- Paired axial CT (left) and PSMA PET (right), 18F tracer
- acquired on Siemens Biograph mCT Flow 20
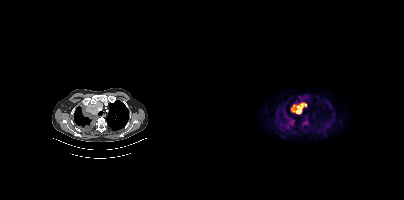
Findings: Coordinates are pixels of the whole 404×200 image, on the PET (right) panel. PSMA-avid tumor lesion bounding boxes (x1, y1, x2, y2): x1=291 y1=103 x2=306 y2=113; x1=287 y1=120 x2=294 y2=127; x1=303 y1=120 x2=308 y2=125; x1=284 y1=112 x2=290 y2=118.